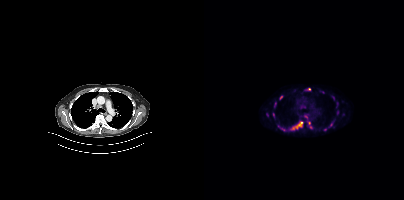
Coordinates are pixels of the whole 404×200 image, on the PET (right) panel. (showing 11 of 13 foci) PSMA-avid tumor lesion bounding boxes (x0,y0,x1,y1): [297,121,303,127], [290,126,296,130], [337,110,338,114]. Small PSMA-avid foci (2 to 4 PET voxels across) near (center x, center y): (281, 97), (309, 123), (311, 127), (309, 89), (273, 114), (283, 129), (275, 104), (306, 116).